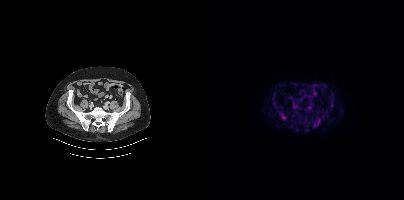
Technique: Paired axial CT (left) and PSMA PET (right), 18F-PSMA tracer. slice 143 of 464. PET matrix 200×200, 4.1 mm in-plane voxel size.
Findings: Coordinates are pixels of the whole 404×200 image, on the PET (right) panel. (showing 8 of 9 foci) PSMA-avid tumor lesion bounding boxes (x0, y0)-(x1, y1): (313, 119)-(320, 127) | (279, 112)-(286, 119) | (323, 110)-(327, 114) | (273, 90)-(276, 96) | (330, 103)-(333, 107). Small PSMA-avid foci (2 to 4 PET voxels across) near (center x, center y): (294, 110) | (333, 98) | (315, 115).